- Two-panel axial: CT | PSMA PET, 18F-PSMA tracer
- acquired on Siemens Biograph mCT Flow 20
- PET matrix 200×200, 4.1 mm in-plane voxel size
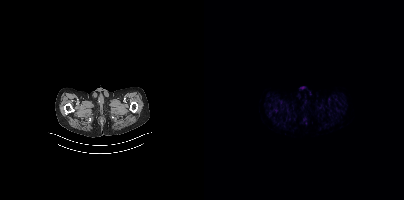
Findings: This slice has no annotated PSMA-avid lesion.